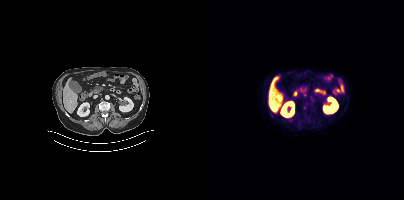
Paired axial CT (left) and PSMA PET (right), [18F]PSMA-1007 tracer. Acquired on Siemens Biograph mCT Flow 20. PET matrix 200×200, 4.1 mm in-plane voxel size. Coordinates are pixels of the whole 404×200 image, on the PET (right) panel. Small PSMA-avid foci (2 to 4 PET voxels across) near (center x, center y): (304, 94) / (304, 107).